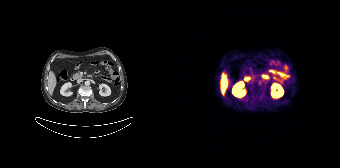
Paired axial CT (left) and PSMA PET (right), 68Ga tracer. Coordinates are pixels of the whole 340×168 image, on the PET (right) panel. PSMA-avid tumor lesion bounding box (x1, y1, x2, y2): x1=221 y1=87 x2=225 y2=90.